Left: CT. Right: PSMA PET, same axial level, 68Ga tracer. Slice position z = -1532 mm.
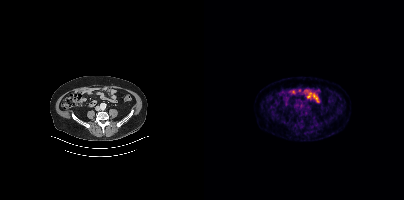
Only PSMA-avid lesion pieces thinner than 2 PET voxels on this slice (not listed).